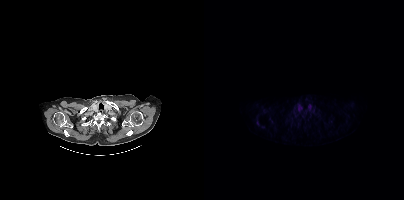
Left: CT. Right: PSMA PET, same axial level, [18F]PSMA-1007 tracer. Acquired on Siemens Biograph mCT Flow 20. PET matrix 200×200, 4.1 mm in-plane voxel size. Negative for PSMA-avid disease on this slice.